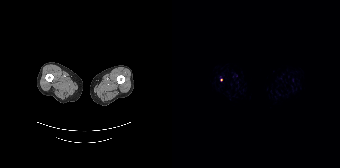
Technique: Paired axial CT (left) and PSMA PET (right), 18F-PSMA tracer. PET matrix 168×168, 4.1 mm in-plane voxel size.
Findings: Coordinates are pixels of the whole 340×168 image, on the PET (right) panel. Small PSMA-avid focus (2 to 4 PET voxels across) near (center x, center y): (221, 80).